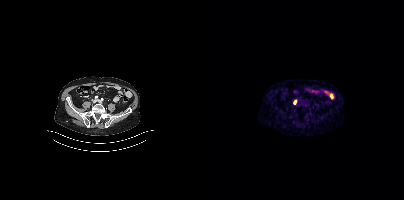
Technique: Paired axial CT (left) and PSMA PET (right), 68Ga-PSMA tracer. acquired on Siemens Biograph mCT Flow 20. slice position z = -1392 mm.
Findings: Coordinates are pixels of the whole 404×200 image, on the PET (right) panel. Small PSMA-avid focus (2 to 4 PET voxels across) near (center x, center y): (295, 101).